Two-panel axial: CT | PSMA PET, [68Ga]Ga-PSMA-11 tracer. Slice position z = 413 mm. PET matrix 200×200, 4.1 mm in-plane voxel size.
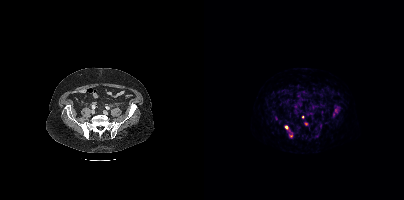
Coordinates are pixels of the whole 404×200 image, on the PET (right) panel. Small PSMA-avid foci (2 to 4 PET voxels across) near (center x, center y): (336, 110) | (286, 127) | (291, 135) | (302, 117) | (306, 123) | (333, 114).